- Paired axial CT (left) and PSMA PET (right), 18F-PSMA tracer
- acquired on Siemens Biograph mCT Flow 20
- slice 126 of 407
- PET matrix 200×200, 4.1 mm in-plane voxel size
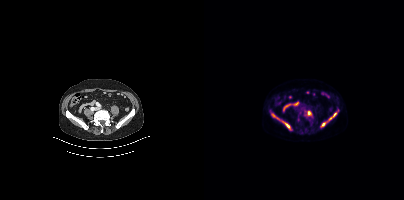
Findings: Coordinates are pixels of the whole 404×200 image, on the PET (right) panel. (showing 5 of 6 foci) PSMA-avid tumor lesion bounding boxes (x1, y1, x2, y2): x1=282 y1=121 x2=290 y2=129 / x1=327 y1=112 x2=336 y2=121 / x1=272 y1=114 x2=279 y2=119 / x1=308 y1=111 x2=310 y2=115 / x1=321 y1=123 x2=325 y2=126.